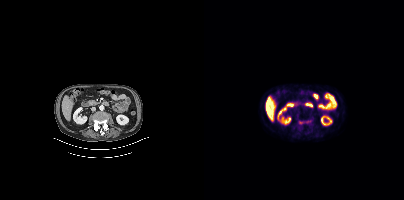
Technique: Paired axial CT (left) and PSMA PET (right), 18F-PSMA tracer. acquired on Siemens Biograph mCT Flow 20. slice position z = -1362 mm.
Findings: Coordinates are pixels of the whole 404×200 image, on the PET (right) panel. Small PSMA-avid foci (2 to 4 PET voxels across) near (center x, center y): (301, 122) | (307, 121).